modality: PSMA PET/CT | tracer: 18F | view: axial | PET matrix: 200×200
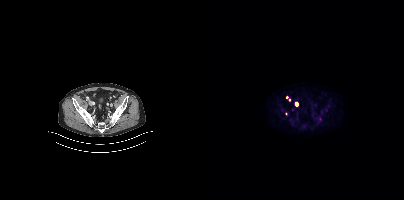
Coordinates are pixels of the whole 404×200 image, on the PET (right) panel. (showing 1 of 3 foci) Small PSMA-avid focus (2 to 4 PET voxels across) near (center x, center y): (289, 99).